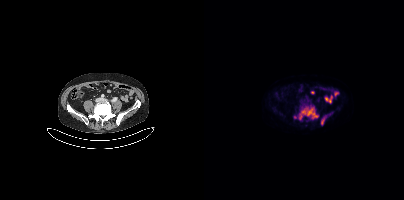
{"image_size":[404,200],"boxes_on":"pet_panel","coord_format":"x0,y0,x1,y1","lesion_bboxes":[[299,107,318,119],[321,115,326,125]],"small_foci_centers":[[295,117]],"modality":"PSMA PET/CT","view":"axial","tracer":"18F-PSMA"}